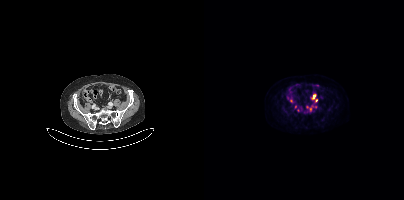
- Paired axial CT (left) and PSMA PET (right), 18F-PSMA tracer
Findings: Coordinates are pixels of the whole 404×200 image, on the PET (right) panel. (showing 2 of 5 foci) PSMA-avid tumor lesion bounding box (x0, y0)-(x1, y1): (312, 94)-(317, 101). Small PSMA-avid focus (2 to 4 PET voxels across) near (center x, center y): (295, 106).